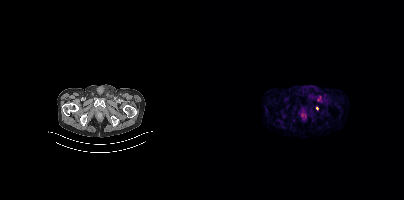
Technique: Left: CT. Right: PSMA PET, same axial level, 68Ga tracer. PET matrix 200×200, 4.1 mm in-plane voxel size.
Findings: Coordinates are pixels of the whole 404×200 image, on the PET (right) panel. Small PSMA-avid focus (2 to 4 PET voxels across) near (center x, center y): (316, 108).